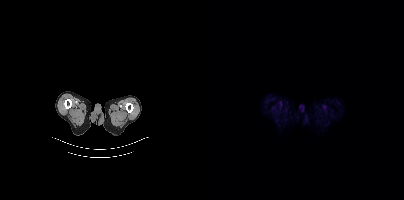
No tumor lesions annotated on this slice.